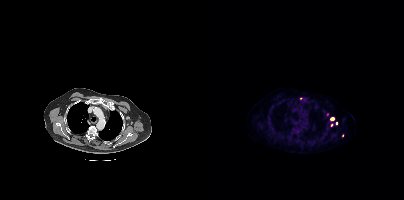
Coordinates are pixels of the whole 404×200 image, on the PET (right) panel. (showing 4 of 5 foci) Small PSMA-avid foci (2 to 4 PET voxels across) near (center x, center y): (332, 118); (331, 125); (336, 123); (342, 135). Left: CT. Right: PSMA PET, same axial level, 18F tracer. PET matrix 200×200, 4.1 mm in-plane voxel size.